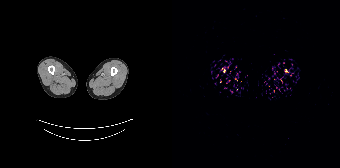
modality: PSMA PET/CT | tracer: 68Ga | view: axial
Coordinates are pixels of the whole 340×168 image, on the PET (right) panel. Small PSMA-avid focus (2 to 4 PET voxels across) near (center x, center y): (286, 71).